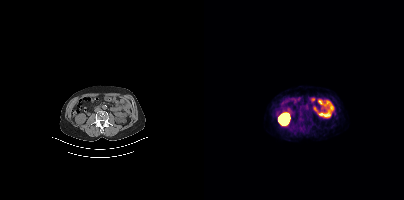
Paired axial CT (left) and PSMA PET (right), 68Ga tracer. Acquired on Siemens Biograph mCT Flow 20. PET matrix 200×200, 4.1 mm in-plane voxel size. No PSMA-avid tumor lesions on this slice.